Paired axial CT (left) and PSMA PET (right), 68Ga tracer. Acquired on Siemens Biograph 64-4R TruePoint.
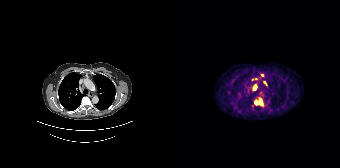
Coordinates are pixels of the whole 340×168 image, on the PET (right) panel. (showing 5 of 6 foci) PSMA-avid tumor lesion bounding boxes (x1, y1, x2, y2): x1=254 y1=98 x2=262 y2=105 / x1=253 y1=84 x2=256 y2=90 / x1=264 y1=81 x2=266 y2=85. Small PSMA-avid foci (2 to 4 PET voxels across) near (center x, center y): (262, 75) / (255, 78).